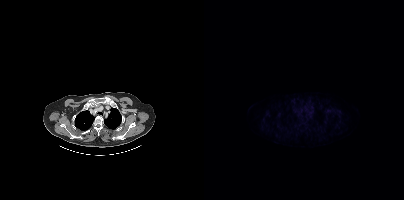
{"modality":"PSMA PET/CT","view":"axial","tracer":"18F-PSMA","image_size":[404,200],"boxes_on":"pet_panel","coord_format":"x0,y0,x1,y1","psma_avid_lesions":false}